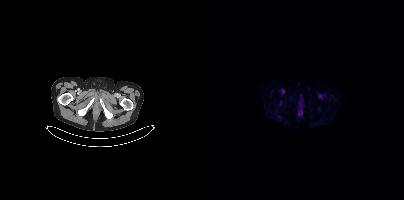
No PSMA-avid tumor lesions on this slice.